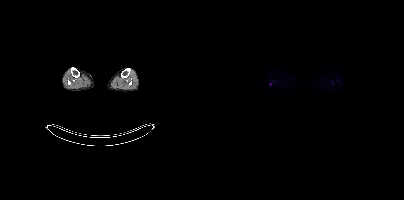
Only PSMA-avid lesion pieces thinner than 2 PET voxels on this slice (not listed). Left: CT. Right: PSMA PET, same axial level, 18F tracer. Acquired on Siemens Biograph mCT Flow 20.